- Two-panel axial: CT | PSMA PET, [18F]PSMA-1007 tracer
- slice 48 of 375
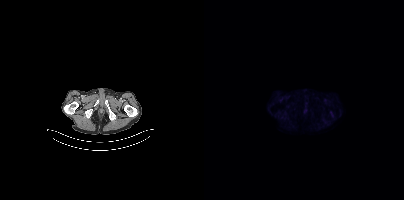
Findings: No PSMA-avid tumor lesions on this slice.